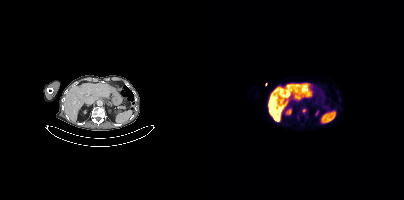
- Two-panel axial: CT | PSMA PET, 18F-PSMA tracer
Findings: Coordinates are pixels of the whole 404×200 image, on the PET (right) panel. (showing 2 of 3 foci) Small PSMA-avid foci (2 to 4 PET voxels across) near (center x, center y): (304, 110) | (266, 84).